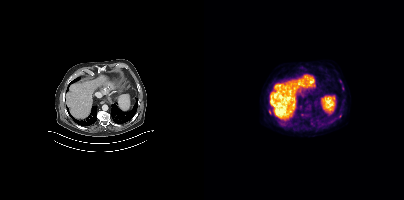
Findings: Coordinates are pixels of the whole 404×200 image, on the PET (right) panel. (showing 2 of 4 foci) Small PSMA-avid foci (2 to 4 PET voxels across) near (center x, center y): (270, 111) | (340, 116).
- Paired axial CT (left) and PSMA PET (right), 18F-PSMA tracer
- acquired on Siemens Biograph mCT Flow 20
- slice 241 of 411